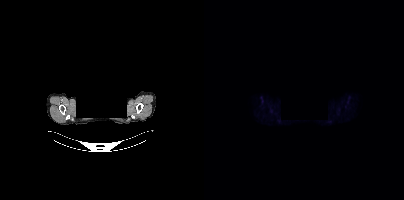
{"modality":"PSMA PET/CT","view":"axial","tracer":"[18F]PSMA-1007","image_size":[404,200],"boxes_on":"pet_panel","coord_format":"x0,y0,x1,y1","redaction":"facial region redacted","psma_avid_lesions":false}